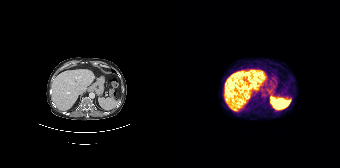
modality: PSMA PET/CT | tracer: 68Ga | view: axial
No PSMA-avid tumor lesions on this slice.